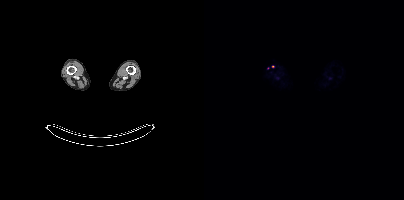
{"modality":"PSMA PET/CT","view":"axial","tracer":"18F","image_size":[404,200],"boxes_on":"pet_panel","coord_format":"x0,y0,x1,y1","partial":true,"lesion_bboxes":[],"small_foci_centers":[[272,66]]}